- Two-panel axial: CT | PSMA PET, 18F-PSMA tracer
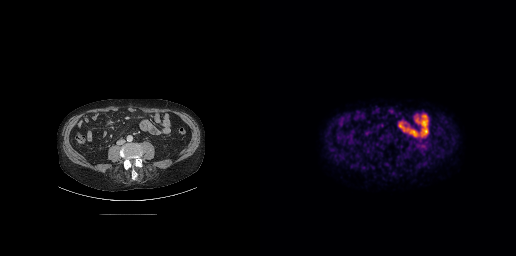
Findings: Negative for PSMA-avid disease on this slice.